- Paired axial CT (left) and PSMA PET (right), [18F]PSMA-1007 tracer
- acquired on Siemens Biograph mCT Flow 20
- slice 360 of 435
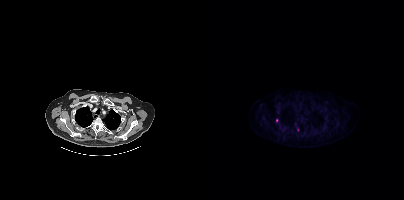
Findings: Coordinates are pixels of the whole 404×200 image, on the PET (right) panel. Small PSMA-avid foci (2 to 4 PET voxels across) near (center x, center y): (297, 129); (276, 120).